Technique: Paired axial CT (left) and PSMA PET (right), 18F tracer.
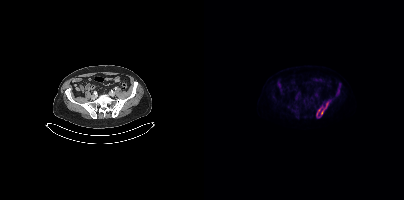
Findings: Coordinates are pixels of the whole 404×200 image, on the PET (right) panel. PSMA-avid tumor lesion bounding boxes (x1, y1, x2, y2): x1=316 y1=102 x2=328 y2=118 / x1=337 y1=89 x2=339 y2=94.